Two-panel axial: CT | PSMA PET, 18F tracer. Acquired on Siemens Biograph mCT Flow 20. Slice position z = -230 mm. PET matrix 200×200, 4.1 mm in-plane voxel size.
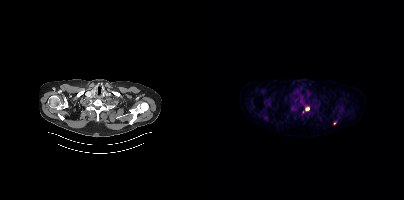
Coordinates are pixels of the whole 404×200 image, on the PET (right) panel. PSMA-avid tumor lesion bounding boxes:
| # | x0 | y0 | x1 | y1 |
|---|---|---|---|---|
| 1 | 290 | 105 | 297 | 112 |
| 2 | 299 | 97 | 304 | 102 |
| 3 | 305 | 107 | 309 | 110 |
| 4 | 262 | 115 | 266 | 119 |
Small PSMA-avid focus (2 to 4 PET voxels across) near (center x, center y): (334, 123).